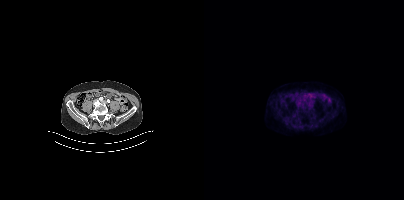
{"modality":"PSMA PET/CT","view":"axial","tracer":"18F-PSMA","image_size":[404,200],"boxes_on":"pet_panel","coord_format":"x0,y0,x1,y1","psma_avid_lesions":false}